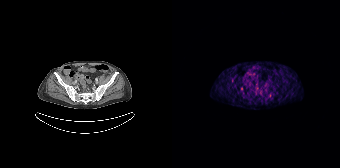
Technique: Left: CT. Right: PSMA PET, same axial level, 68Ga-PSMA tracer. acquired on Siemens Biograph 64-4R TruePoint. slice position z = -728 mm. PET matrix 168×168, 4.1 mm in-plane voxel size.
Findings: Coordinates are pixels of the whole 340×168 image, on the PET (right) panel. Small PSMA-avid focus (2 to 4 PET voxels across) near (center x, center y): (241, 88).